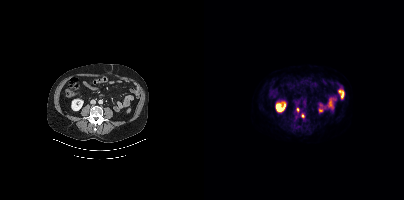
Findings: Coordinates are pixels of the whole 404×200 image, on the PET (right) panel. Small PSMA-avid foci (2 to 4 PET voxels across) near (center x, center y): (302, 115); (297, 109).
Technique: Paired axial CT (left) and PSMA PET (right), 18F-PSMA tracer. PET matrix 200×200, 4.1 mm in-plane voxel size.